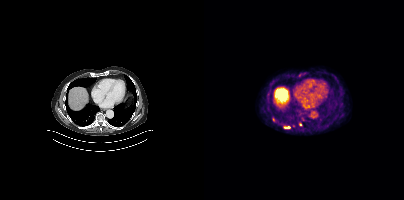
Coordinates are pixels of the whole 404×200 image, on the PET (right) panel. (showing 3 of 4 foci) PSMA-avid tumor lesion bounding boxes (x0,y0,x1,y1): [283,126,290,129] [272,117,275,121]. Small PSMA-avid focus (2 to 4 PET voxels across) near (center x, center y): (300, 124).